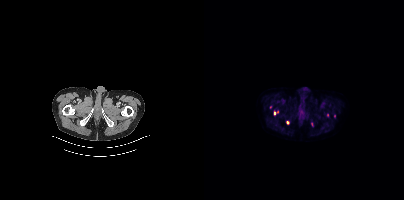
- Paired axial CT (left) and PSMA PET (right), 18F-PSMA tracer
- acquired on Siemens Biograph mCT Flow 20
- PET matrix 200×200, 4.1 mm in-plane voxel size
Findings: Coordinates are pixels of the whole 404×200 image, on the PET (right) panel. (showing 5 of 6 foci) PSMA-avid tumor lesion bounding box (x1, y1, x2, y2): x1=274 y1=111 x2=278 y2=115. Small PSMA-avid foci (2 to 4 PET voxels across) near (center x, center y): (287, 122); (311, 124); (327, 114); (334, 115).